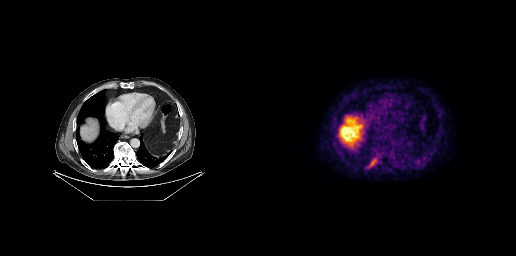
Technique: Left: CT. Right: PSMA PET, same axial level, 18F tracer. slice position z = -308 mm.
Findings: Coordinates are pixels of the whole 516×256 image, on the PET (right) panel. PSMA-avid tumor lesion bounding box (x0,y0,x1,y1): [367,157,377,168].